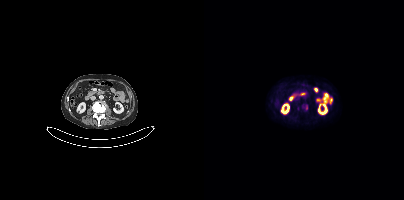
Coordinates are pixels of the whole 404×200 image, on the PET (right) panel. Small PSMA-avid focus (2 to 4 PET voxels across) near (center x, center y): (306, 107). Left: CT. Right: PSMA PET, same axial level, 18F tracer. Slice 162 of 391.